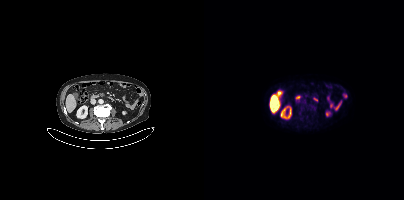
Findings: This slice has no annotated PSMA-avid lesion.
- Left: CT. Right: PSMA PET, same axial level, 18F-PSMA tracer